- Left: CT. Right: PSMA PET, same axial level, 18F-PSMA tracer
- slice 240 of 433
- PET matrix 200×200, 4.1 mm in-plane voxel size
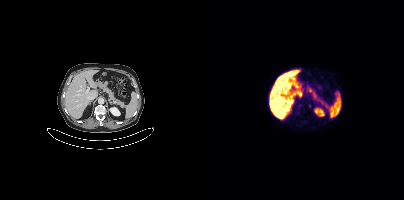
Findings: Coordinates are pixels of the whole 404×200 image, on the PET (right) panel. Small PSMA-avid focus (2 to 4 PET voxels across) near (center x, center y): (310, 105).